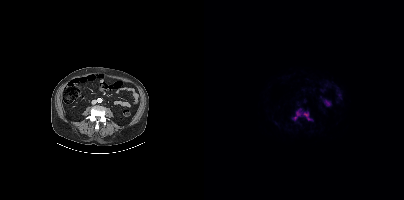
Technique: Left: CT. Right: PSMA PET, same axial level, [18F]PSMA-1007 tracer. PET matrix 200×200, 4.1 mm in-plane voxel size.
Findings: Coordinates are pixels of the whole 404×200 image, on the PET (right) panel. PSMA-avid tumor lesion bounding box (x0, y0)-(x1, y1): (293, 108)-(312, 120).